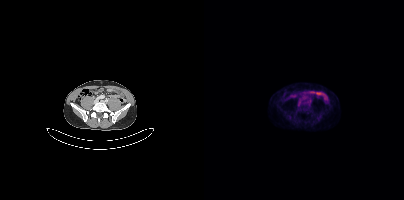
{"modality":"PSMA PET/CT","view":"axial","tracer":"18F","image_size":[404,200],"boxes_on":"pet_panel","coord_format":"x0,y0,x1,y1","lesion_bboxes":[],"small_foci_centers":[[311,111]]}